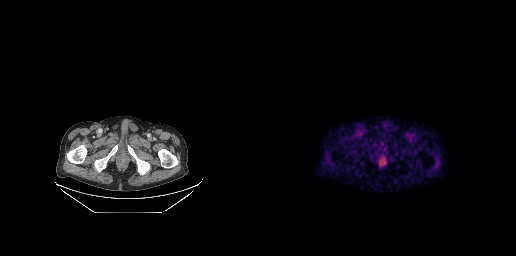
{"modality":"PSMA PET/CT","view":"axial","tracer":"68Ga-PSMA","image_size":[516,256],"boxes_on":"pet_panel","coord_format":"x0,y0,x1,y1","psma_avid_lesions":false}